Two-panel axial: CT | PSMA PET, 18F-PSMA tracer. Acquired on Siemens Biograph mCT Flow 20.
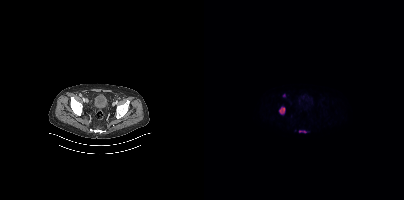
Coordinates are pixels of the whole 404×200 image, on the PET (right) panel. PSMA-avid tumor lesion bounding boxes (x0, y0)-(x1, y1): (279, 107)-(284, 113) | (299, 130)-(306, 132). Small PSMA-avid focus (2 to 4 PET voxels across) near (center x, center y): (284, 95).